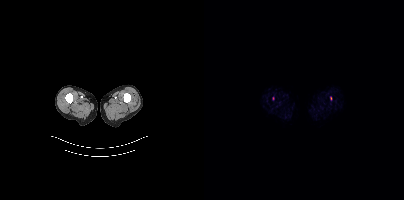
Paired axial CT (left) and PSMA PET (right), 18F tracer. Acquired on Siemens Biograph mCT Flow 20. PET matrix 200×200, 4.1 mm in-plane voxel size. Coordinates are pixels of the whole 404×200 image, on the PET (right) panel. (showing 1 of 2 foci) Small PSMA-avid focus (2 to 4 PET voxels across) near (center x, center y): (330, 98).